modality: PSMA PET/CT | tracer: 18F | view: axial | PET matrix: 200×200
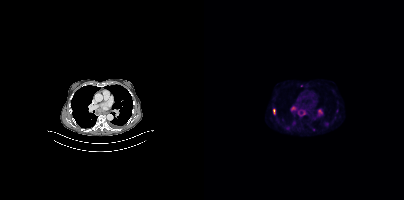
Coordinates are pixels of the whole 404×200 image, on the PET (right) panel. PSMA-avid tumor lesion bounding boxes (x0, y0)-(x1, y1): (298, 109)-(306, 116) | (291, 106)-(296, 110) | (318, 109)-(322, 113) | (273, 109)-(274, 113). Small PSMA-avid foci (2 to 4 PET voxels across) near (center x, center y): (327, 123) | (288, 126) | (313, 129) | (293, 122).